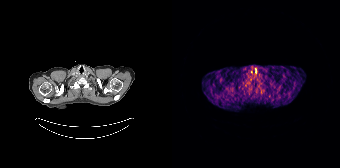
No tumor lesions annotated on this slice. Two-panel axial: CT | PSMA PET, [68Ga]Ga-PSMA-11 tracer. Slice position z = -758 mm. PET matrix 168×168, 4.1 mm in-plane voxel size.